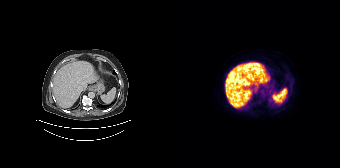
This slice has no annotated PSMA-avid lesion.